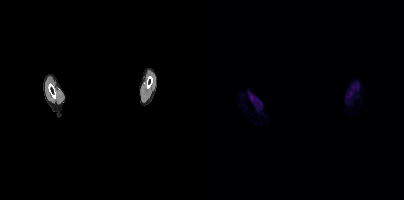
{"modality":"PSMA PET/CT","view":"axial","tracer":"18F","image_size":[404,200],"boxes_on":"pet_panel","coord_format":"x0,y0,x1,y1","redaction":"rectangular block over head set to black","psma_avid_lesions":false}